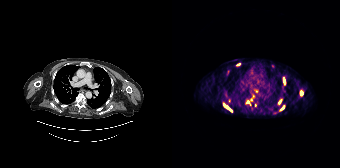
Technique: Left: CT. Right: PSMA PET, same axial level, 68Ga-PSMA tracer. slice position z = -356 mm.
Findings: Coordinates are pixels of the whole 340×168 image, on the PET (right) panel. (showing 6 of 7 foci) PSMA-avid tumor lesion bounding boxes (x1, y1, x2, y2): x1=223 y1=104 x2=232 y2=111 / x1=283 y1=78 x2=285 y2=84 / x1=300 y1=91 x2=303 y2=95. Small PSMA-avid foci (2 to 4 PET voxels across) near (center x, center y): (238, 64) / (282, 107) / (279, 101).